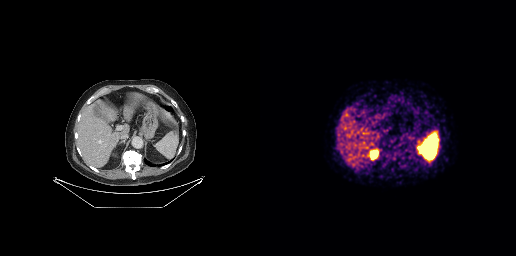
No tumor lesions annotated on this slice.